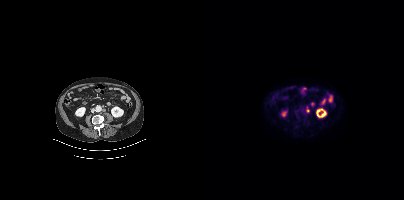
Paired axial CT (left) and PSMA PET (right), 18F-PSMA tracer. Acquired on Siemens Biograph mCT Flow 20. Slice 149 of 383. PET matrix 200×200, 4.1 mm in-plane voxel size.
Coordinates are pixels of the whole 404×200 image, on the PET (right) panel. PSMA-avid tumor lesion bounding boxes:
| # | x0 | y0 | x1 | y1 |
|---|---|---|---|---|
| 1 | 306 | 107 | 309 | 111 |